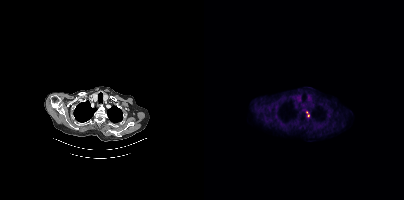
Left: CT. Right: PSMA PET, same axial level, 18F-PSMA tracer. PET matrix 200×200, 4.1 mm in-plane voxel size.
Coordinates are pixels of the whole 404×200 image, on the PET (right) panel. PSMA-avid tumor lesion bounding boxes:
| # | x0 | y0 | x1 | y1 |
|---|---|---|---|---|
| 1 | 306 | 111 | 309 | 117 |